modality: PSMA PET/CT | tracer: [18F]PSMA-1007 | view: axial
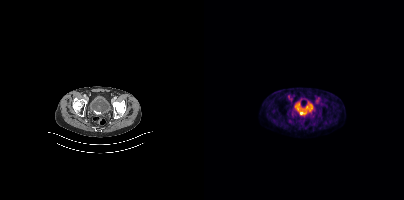
Coordinates are pixels of the whole 404×200 image, on the PET (right) panel. PSMA-avid tumor lesion bounding box (x0,y0,x1,y1): [300,107,306,113].